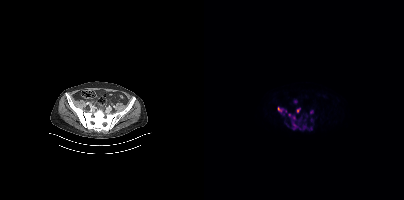
Coordinates are pixels of the whole 404×200 image, on the PET (right) panel. (showing 10 of 11 foci) PSMA-avid tumor lesion bounding boxes (x1, y1, x2, y2): x1=288 y1=113 x2=307 y2=129 / x1=278 y1=107 x2=285 y2=112 / x1=296 y1=108 x2=300 y2=113 / x1=310 y1=110 x2=313 y2=114 / x1=309 y1=126 x2=312 y2=130 / x1=293 y1=99 x2=297 y2=103 / x1=310 y1=118 x2=313 y2=122 / x1=298 y1=117 x2=301 y2=121. Small PSMA-avid foci (2 to 4 PET voxels across) near (center x, center y): (306, 116) / (287, 125).
modality: PSMA PET/CT | tracer: 18F | view: axial